Technique: Paired axial CT (left) and PSMA PET (right), 18F tracer. acquired on Siemens Biograph mCT Flow 20. PET matrix 200×200, 4.1 mm in-plane voxel size.
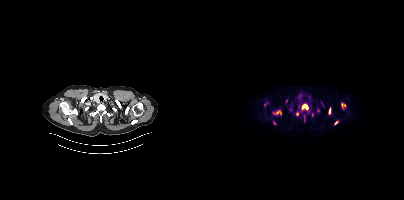
Findings: Coordinates are pixels of the whole 404×200 image, on the PET (right) panel. (showing 10 of 11 foci) PSMA-avid tumor lesion bounding boxes (x1, y1, x2, y2): x1=302 y1=104 x2=308 y2=109; x1=273 y1=110 x2=281 y2=114; x1=329 y1=108 x2=330 y2=113; x1=304 y1=115 x2=305 y2=121. Small PSMA-avid foci (2 to 4 PET voxels across) near (center x, center y): (297, 114); (336, 122); (274, 123); (318, 110); (286, 101); (344, 105).